Left: CT. Right: PSMA PET, same axial level, 68Ga tracer. Acquired on Siemens Biograph 64-4R TruePoint.
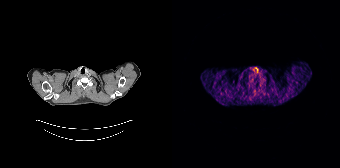
This slice has no annotated PSMA-avid lesion.